modality: PSMA PET/CT | tracer: [68Ga]Ga-PSMA-11 | view: axial | PET matrix: 200×200
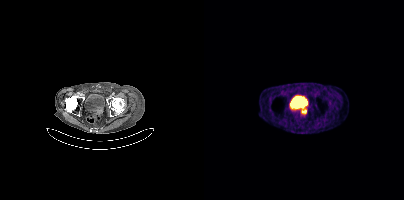
Coordinates are pixels of the whole 404×200 image, on the PET (right) panel. PSMA-avid tumor lesion bounding box (x0, y0)-(x1, y1): (300, 107)-(307, 115).